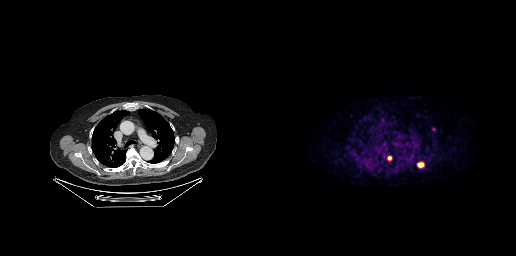
Coordinates are pixels of the whole 516×256 image, on the PET (right) panel. PSMA-avid tumor lesion bounding box (x0, y0)-(x1, y1): (418, 163)-(423, 167). Small PSMA-avid focus (2 to 4 PET voxels across) near (center x, center y): (389, 157).